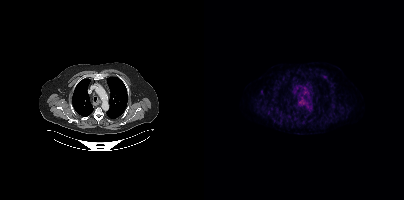
This slice has no annotated PSMA-avid lesion.